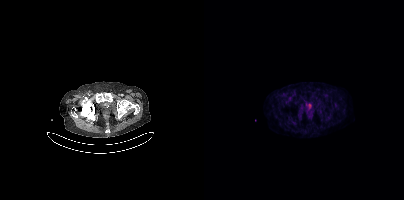
No tumor lesions annotated on this slice.